Technique: Paired axial CT (left) and PSMA PET (right), [18F]PSMA-1007 tracer. slice 196 of 387.
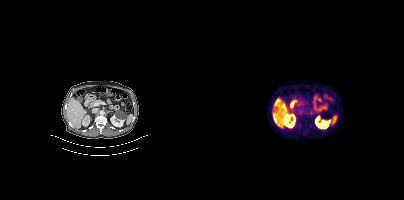
Findings: Negative for PSMA-avid disease on this slice.